Technique: Two-panel axial: CT | PSMA PET, [18F]PSMA-1007 tracer. PET matrix 200×200, 4.1 mm in-plane voxel size.
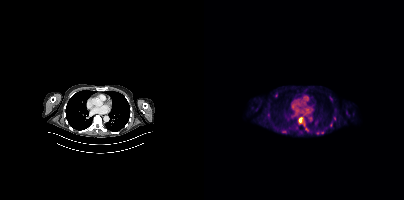
Findings: Coordinates are pixels of the whole 404×200 image, on the PET (right) panel. PSMA-avid tumor lesion bounding box (x1, y1, x2, y2): x1=282 y1=131 x2=286 y2=132. Small PSMA-avid foci (2 to 4 PET voxels across) near (center x, center y): (300, 119); (330, 98); (322, 132); (268, 114).